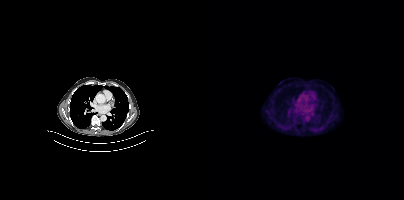
Only PSMA-avid lesion pieces thinner than 2 PET voxels on this slice (not listed).